- Left: CT. Right: PSMA PET, same axial level, [68Ga]Ga-PSMA-11 tracer
- acquired on Siemens Biograph mCT Flow 20
- slice position z = -661 mm
- PET matrix 200×200, 4.1 mm in-plane voxel size
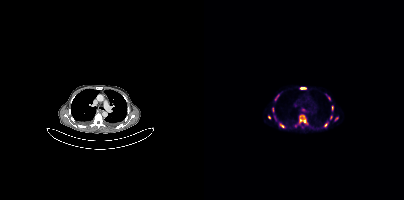
Findings: Coordinates are pixels of the whole 404×200 image, on the PET (right) panel. PSMA-avid tumor lesion bounding boxes (x0,y0,x1,y1): [299,115,306,123], [300,87,306,89], [275,94,279,100], [280,124,284,127], [272,107,273,112], [332,106,333,110]. Small PSMA-avid foci (2 to 4 PET voxels across) near (center x, center y): (331, 117), (336, 119), (329, 98), (269, 117), (325, 125), (303, 109).